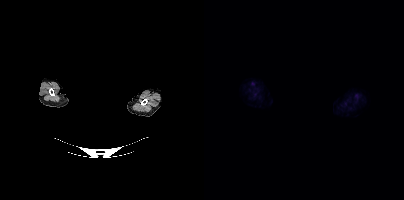
Findings: This slice has no annotated PSMA-avid lesion.
Technique: Paired axial CT (left) and PSMA PET (right), [18F]PSMA-1007 tracer. PET matrix 200×200, 4.1 mm in-plane voxel size.
Note: De-identified by setting a box covering the face to black before release.